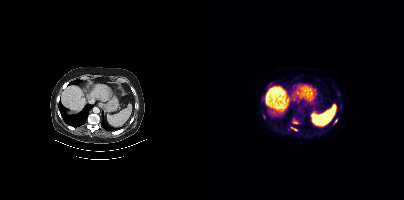
{"image_size":[404,200],"boxes_on":"pet_panel","coord_format":"x0,y0,x1,y1","partial":true,"lesion_bboxes":[[293,121,298,123],[291,127,297,130],[267,85,269,89],[334,119,337,123]],"modality":"PSMA PET/CT","view":"axial","tracer":"[18F]PSMA-1007"}